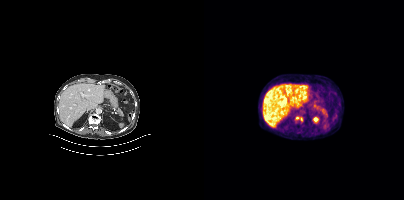
Paired axial CT (left) and PSMA PET (right), 18F tracer. Acquired on Siemens Biograph mCT Flow 20. Slice 216 of 377. PET matrix 200×200, 4.1 mm in-plane voxel size. Coordinates are pixels of the whole 404×200 image, on the PET (right) panel. (showing 1 of 2 foci) Small PSMA-avid focus (2 to 4 PET voxels across) near (center x, center y): (297, 117).